Two-panel axial: CT | PSMA PET, 18F tracer.
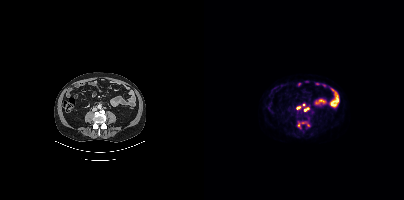
Coordinates are pixels of the whole 404×200 image, on the PET (right) panel. PSMA-avid tumor lesion bounding boxes (partial; 2 more foci not listed):
| # | x0 | y0 | x1 | y1 |
|---|---|---|---|---|
| 1 | 304 | 107 | 309 | 111 |
| 2 | 296 | 106 | 301 | 109 |
Small PSMA-avid foci (2 to 4 PET voxels across) near (center x, center y): (304, 104); (298, 124).